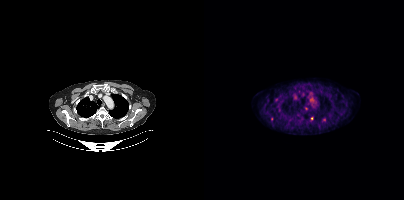
Coordinates are pixels of the whole 404×200 image, on the PET (right) panel. (showing 3 of 5 foci) Small PSMA-avid foci (2 to 4 PET voxels across) near (center x, center y): (324, 119), (311, 118), (271, 118).